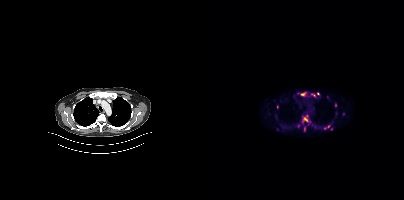
Findings: Coordinates are pixels of the whole 404×200 image, on the PET (right) panel. (showing 10 of 14 foci) PSMA-avid tumor lesion bounding boxes (x0,y0,x1,y1): [302,115,308,122]; [297,92,305,95]; [304,127,305,131]. Small PSMA-avid foci (2 to 4 PET voxels across) near (center x, center y): (314, 95); (335, 104); (343, 114); (310, 95); (328, 126); (318, 93); (277, 107).
Technique: Two-panel axial: CT | PSMA PET, [18F]PSMA-1007 tracer.